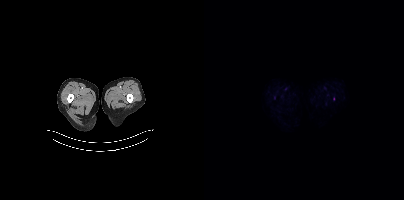
modality: PSMA PET/CT | tracer: 18F | view: axial
No tumor lesions annotated on this slice.